modality: PSMA PET/CT | tracer: [18F]PSMA-1007 | view: axial | PET matrix: 200×200
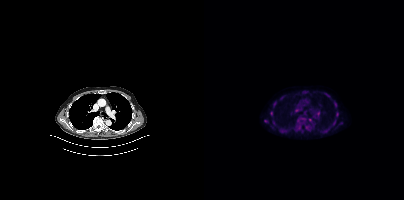
Coordinates are pixels of the whole 404×200 image, on the PET (right) panel. PSMA-avid tumor lesion bounding boxes (x0, y0)-(x1, y1): (298, 118)-(305, 123) / (334, 102)-(336, 107) / (336, 112)-(338, 116). Small PSMA-avid foci (2 to 4 PET voxels across) near (center x, center y): (271, 113) / (265, 121) / (310, 120) / (274, 103) / (273, 122).